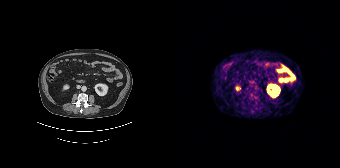
modality: PSMA PET/CT | tracer: 68Ga-PSMA | view: axial | PET matrix: 168×168
Negative for PSMA-avid disease on this slice.